Technique: Left: CT. Right: PSMA PET, same axial level, 18F-PSMA tracer. acquired on Siemens Biograph 64-4R TruePoint.
Note: A rectangular block over the head has been blanked out for de-identification.
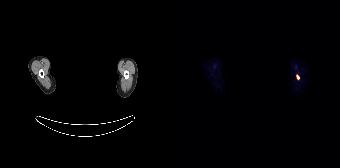
Findings: Coordinates are pixels of the whole 340×168 image, on the PET (right) panel. PSMA-avid tumor lesion bounding box (x1, y1, x2, y2): x1=296 y1=74 x2=299 y2=79.